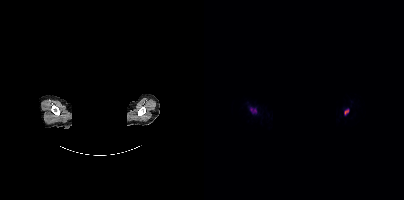
{"modality":"PSMA PET/CT","view":"axial","tracer":"18F","image_size":[404,200],"boxes_on":"pet_panel","coord_format":"x0,y0,x1,y1","lesion_bboxes":[[250,107,256,113],[344,109,348,114]],"deidentification":"rectangular block over head set to black"}